Paired axial CT (left) and PSMA PET (right), 68Ga tracer. Slice position z = 1023 mm. Privacy masking over the head, with the pixels inside a rectangle set to black.
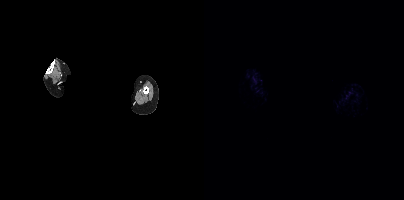
This slice has no annotated PSMA-avid lesion.